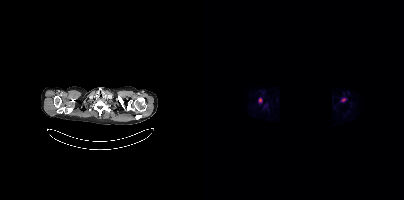
{"image_size":[404,200],"boxes_on":"pet_panel","coord_format":"x0,y0,x1,y1","lesion_bboxes":[[259,98,262,102]],"small_foci_centers":[[343,99]],"redaction":"region redacted","modality":"PSMA PET/CT","view":"axial","tracer":"[18F]PSMA-1007"}